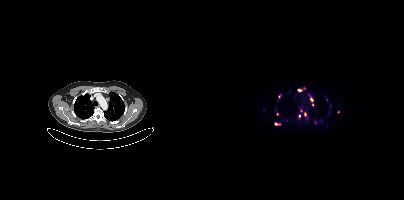
Coordinates are pixels of the whole 404×200 image, on the PET (right) panel. (showing 11 of 15 foci) PSMA-avid tumor lesion bounding boxes (x1, y1, x2, y2): x1=278 y1=94 x2=281 y2=98; x1=275 y1=123 x2=280 y2=125. Small PSMA-avid foci (2 to 4 PET voxels across) near (center x, center y): (311, 99); (299, 90); (305, 114); (338, 112); (299, 116); (312, 104); (315, 122); (304, 88); (301, 110).
modality: PSMA PET/CT | tracer: 68Ga-PSMA | view: axial | PET matrix: 200×200